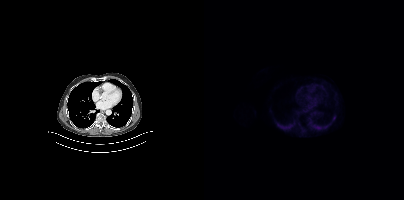
Findings: Only PSMA-avid lesion pieces thinner than 2 PET voxels on this slice (not listed).
Technique: Paired axial CT (left) and PSMA PET (right), 18F tracer. slice 276 of 425.